Left: CT. Right: PSMA PET, same axial level, [18F]PSMA-1007 tracer. Slice position z = -1311 mm.
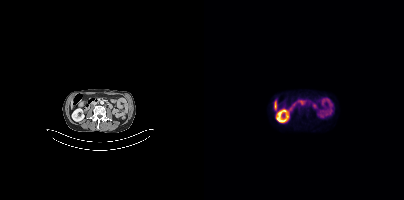
Coordinates are pixels of the whole 404×200 image, on the PET (right) panel. PSMA-avid tumor lesion bounding boxes:
| # | x0 | y0 | x1 | y1 |
|---|---|---|---|---|
| 1 | 301 | 101 | 305 | 105 |